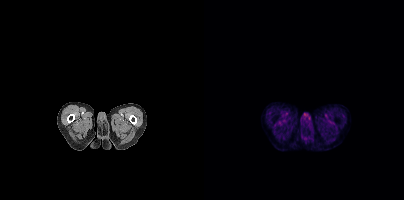
This slice has no annotated PSMA-avid lesion. Paired axial CT (left) and PSMA PET (right), 18F-PSMA tracer. PET matrix 200×200, 4.1 mm in-plane voxel size.